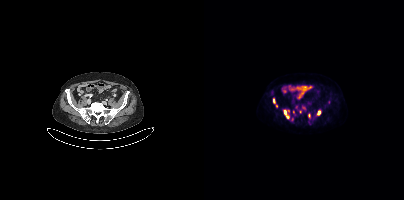
Coordinates are pixels of the whole 404×200 image, on the PET (right) panel. PSMA-avid tumor lesion bounding boxes (partial; 2 more foci not listed):
| # | x0 | y0 | x1 | y1 |
|---|---|---|---|---|
| 1 | 299 | 105 | 306 | 113 |
| 2 | 284 | 110 | 289 | 118 |
| 3 | 273 | 99 | 275 | 103 |
Small PSMA-avid foci (2 to 4 PET voxels across) near (center x, center y): (318, 112); (296, 107); (309, 115); (276, 106); (293, 111); (288, 110).
Paired axial CT (left) and PSMA PET (right), 18F tracer. Acquired on Siemens Biograph mCT Flow 20.